Two-panel axial: CT | PSMA PET, 18F-PSMA tracer. Acquired on Siemens Biograph mCT Flow 20. Slice 291 of 411. PET matrix 200×200, 4.1 mm in-plane voxel size.
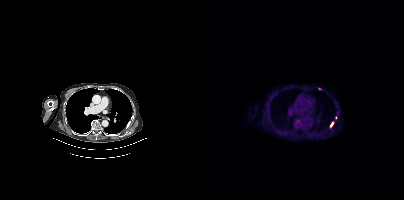
Coordinates are pixels of the whole 404×200 image, on the PET (right) panel. PSMA-avid tumor lesion bounding box (x1, y1, x2, y2): x1=330 y1=121 x2=334 y2=128. Small PSMA-avid foci (2 to 4 PET voxels across) near (center x, center y): (336, 117); (319, 88).